De-identified by setting a box covering the face to black before release. Left: CT. Right: PSMA PET, same axial level, 18F tracer. PET matrix 200×200, 4.1 mm in-plane voxel size.
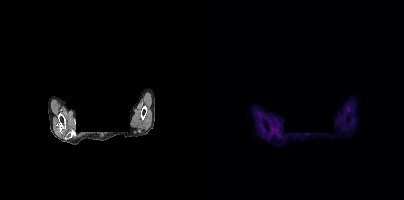
Coordinates are pixels of the whole 404×200 image, on the PET (right) panel. Small PSMA-avid focus (2 to 4 PET voxels across) near (center x, center y): (279, 134).